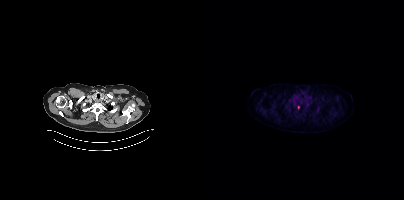
Left: CT. Right: PSMA PET, same axial level, 18F tracer. PET matrix 200×200, 4.1 mm in-plane voxel size. Coordinates are pixels of the whole 404×200 image, on the PET (right) panel. Small PSMA-avid focus (2 to 4 PET voxels across) near (center x, center y): (298, 107).